Left: CT. Right: PSMA PET, same axial level, [18F]PSMA-1007 tracer. Acquired on Siemens Biograph mCT Flow 20. Slice 302 of 407.
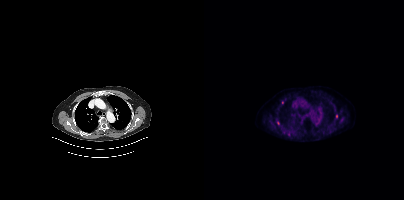
Coordinates are pixels of the whole 404×200 image, on the PET (right) panel. Small PSMA-avid foci (2 to 4 PET voxels across) near (center x, center y): (278, 123), (282, 102).